Two-panel axial: CT | PSMA PET, [18F]PSMA-1007 tracer. Slice 283 of 409. PET matrix 200×200, 4.1 mm in-plane voxel size.
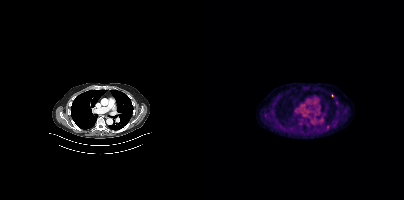
Coordinates are pixels of the whole 404×200 image, on the PET (right) panel. Small PSMA-avid foci (2 to 4 PET voxels across) near (center x, center y): (327, 126) | (332, 95).